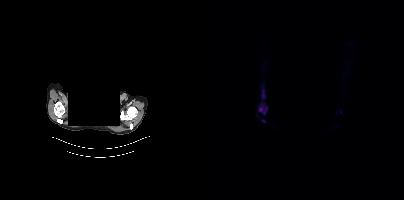
Paired axial CT (left) and PSMA PET (right), [18F]PSMA-1007 tracer. Acquired on Siemens Biograph mCT Flow 20. PET matrix 200×200, 4.1 mm in-plane voxel size. Privacy masking over the head, with the pixels inside a rectangle set to black. Coordinates are pixels of the whole 404×200 image, on the PET (right) panel. PSMA-avid tumor lesion bounding boxes (x0, y0)-(x1, y1): (258, 103)-(267, 114); (262, 94)-(264, 98). Small PSMA-avid focus (2 to 4 PET voxels across) near (center x, center y): (264, 120).